Two-panel axial: CT | PSMA PET, [18F]PSMA-1007 tracer. Acquired on Siemens Biograph mCT Flow 20.
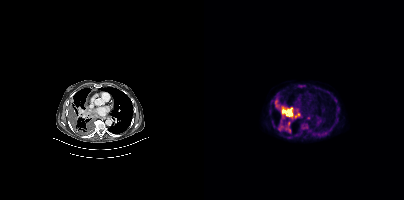
Coordinates are pixels of the whole 404×200 image, on the PET (right) panel. PSMA-avid tumor lesion bounding boxes (x1, y1, x2, y2): x1=275 y1=100 x2=299 y2=119 | x1=279 y1=121 x2=291 y2=132 | x1=301 y1=123 x2=308 y2=129 | x1=299 y1=85 x2=305 y2=87.